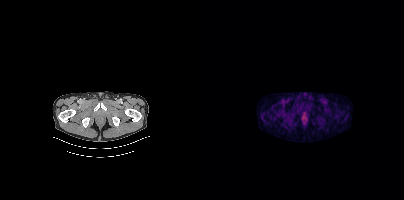
This slice has no annotated PSMA-avid lesion.